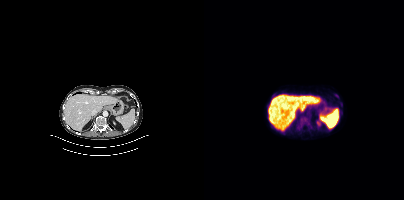
Negative for PSMA-avid disease on this slice.